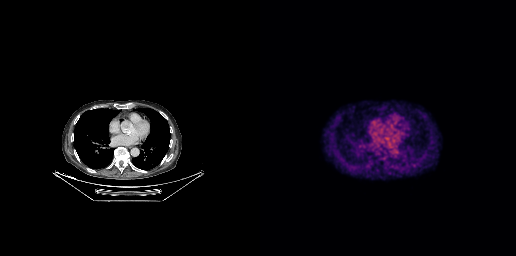
{"modality":"PSMA PET/CT","view":"axial","tracer":"18F-PSMA","image_size":[516,256],"boxes_on":"pet_panel","coord_format":"x0,y0,x1,y1","psma_avid_lesions":false}